Two-panel axial: CT | PSMA PET, [68Ga]Ga-PSMA-11 tracer. Acquired on Siemens Biograph 64-4R TruePoint.
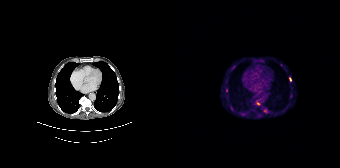
Coordinates are pixels of the whole 340×168 image, on the PET (right) panel. (showing 8 of 10 foci) PSMA-avid tumor lesion bounding boxes (x0,y0,x1,y1): [290,93,292,98]; [256,101,260,105]; [230,106,233,110]. Small PSMA-avid foci (2 to 4 PET voxels across) near (center x, center y): (232, 67); (290, 79); (280, 64); (265, 111); (243, 114).